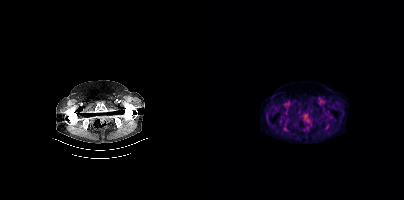
No PSMA-avid tumor lesions on this slice.